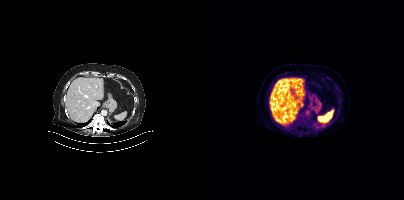
Two-panel axial: CT | PSMA PET, [18F]PSMA-1007 tracer. Acquired on Siemens Biograph mCT Flow 20. PET matrix 200×200, 4.1 mm in-plane voxel size. No tumor lesions annotated on this slice.